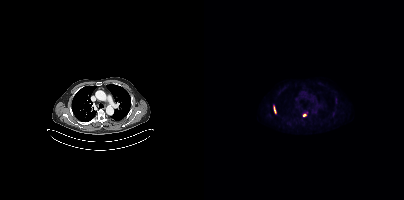
modality: PSMA PET/CT | tracer: 18F-PSMA | view: axial | PET matrix: 200×200
Coordinates are pixels of the whole 404×200 image, on the PET (right) panel. PSMA-avid tumor lesion bounding boxes (x0, y0)-(x1, y1): (303, 112)-(307, 116); (274, 107)-(275, 112).